modality: PSMA PET/CT | tracer: 68Ga-PSMA | view: axial | PET matrix: 200×200
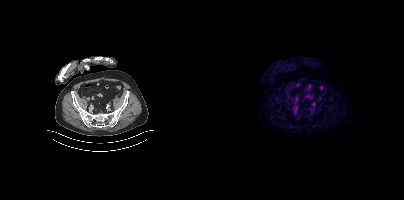
Negative for PSMA-avid disease on this slice.